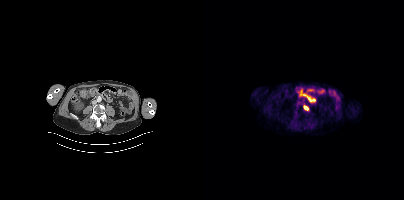
Coordinates are pixels of the whole 404×200 image, on the PET (right) panel. PSMA-avid tumor lesion bounding box (x0, y0)-(x1, y1): (304, 106)-(308, 109).